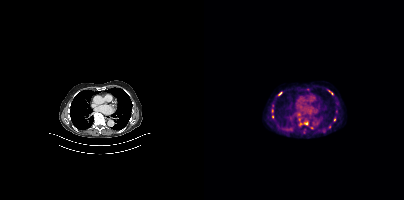
Coordinates are pixels of the whole 404×200 image, on the PET (right) panel. (showing 8 of 10 foci) PSMA-avid tumor lesion bounding boxes (x1, y1, x2, y2): x1=304 y1=122 x2=308 y2=124; x1=278 y1=92 x2=282 y2=95. Small PSMA-avid foci (2 to 4 PET voxels across) near (center x, center y): (330, 92); (272, 116); (272, 111); (300, 123); (334, 119); (329, 126).